Left: CT. Right: PSMA PET, same axial level, 18F-PSMA tracer. Slice 126 of 435.
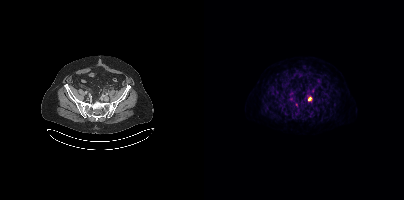
Coordinates are pixels of the whole 404×200 image, on the PET (right) panel. PSMA-avid tumor lesion bounding boxes:
| # | x0 | y0 | x1 | y1 |
|---|---|---|---|---|
| 1 | 308 | 96 | 312 | 101 |
Small PSMA-avid focus (2 to 4 PET voxels across) near (center x, center y): (311, 112).